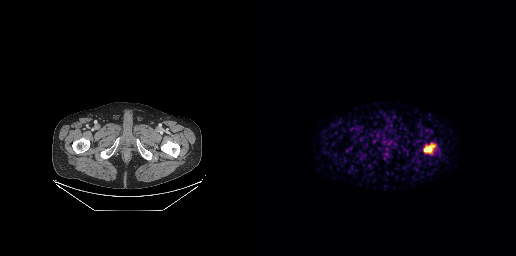
Two-panel axial: CT | PSMA PET, 68Ga tracer. Slice position z = -859 mm.
Coordinates are pixels of the whole 516×256 image, on the PET (right) panel. PSMA-avid tumor lesion bounding boxes:
| # | x0 | y0 | x1 | y1 |
|---|---|---|---|---|
| 1 | 424 | 145 | 434 | 152 |